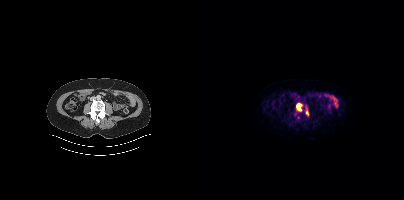
Coordinates are pixels of the whole 404×200 image, on the PET (right) panel. PSMA-avid tumor lesion bounding box (x0, y0)-(x1, y1): (296, 103)-(301, 110). Small PSMA-avid focus (2 to 4 PET voxels across) near (center x, center y): (307, 112).